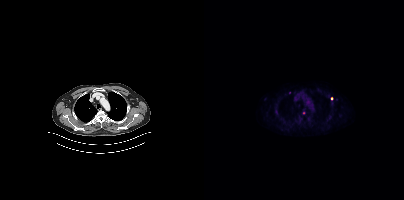
Technique: Paired axial CT (left) and PSMA PET (right), 18F-PSMA tracer. PET matrix 200×200, 4.1 mm in-plane voxel size.
Findings: Coordinates are pixels of the whole 404×200 image, on the PET (right) panel. (showing 1 of 2 foci) Small PSMA-avid focus (2 to 4 PET voxels across) near (center x, center y): (331, 98).